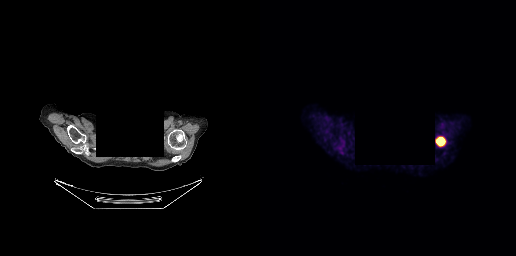
{"image_size":[516,256],"boxes_on":"pet_panel","coord_format":"x0,y0,x1,y1","lesion_bboxes":[[436,137,445,146]],"deidentification":"face masked with black rectangle","modality":"PSMA PET/CT","view":"axial","tracer":"18F-PSMA"}